modality: PSMA PET/CT | tracer: 18F-PSMA | view: axial | PET matrix: 200×200
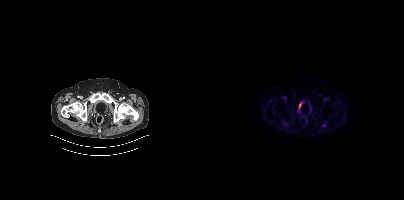
No tumor lesions annotated on this slice.